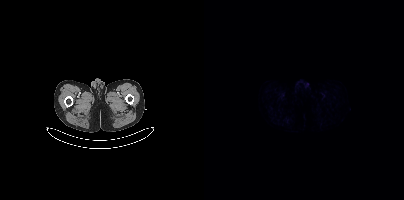
{"image_size":[404,200],"boxes_on":"pet_panel","coord_format":"x0,y0,x1,y1","psma_avid_lesions":false,"modality":"PSMA PET/CT","view":"axial","tracer":"[68Ga]Ga-PSMA-11"}